Paired axial CT (left) and PSMA PET (right), 18F-PSMA tracer. Acquired on Siemens Biograph mCT Flow 20. Slice position z = -207 mm. PET matrix 200×200, 4.1 mm in-plane voxel size.
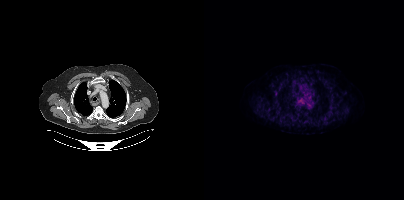
No tumor lesions annotated on this slice.